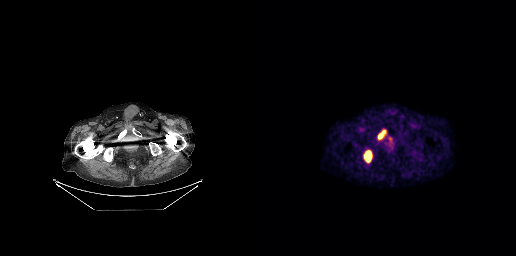
Coordinates are pixels of the whole 516×256 image, on the PET (right) panel. PSMA-avid tumor lesion bounding boxes (x1, y1, x2, y2): x1=364 y1=151 x2=371 y2=162 / x1=378 y1=130 x2=385 y2=139. Paired axial CT (left) and PSMA PET (right), [18F]PSMA-1007 tracer. Slice position z = -673 mm. PET matrix 256×256, 2.7 mm in-plane voxel size.